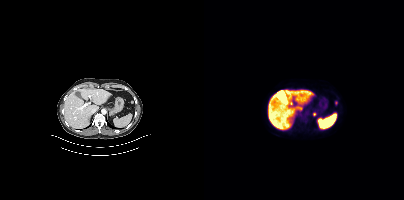
Coordinates are pixels of the whole 404×200 image, on the PET (right) panel. (showing 1 of 2 foci) Small PSMA-avid focus (2 to 4 PET voxels across) near (center x, center y): (314, 113). Two-panel axial: CT | PSMA PET, 18F tracer.